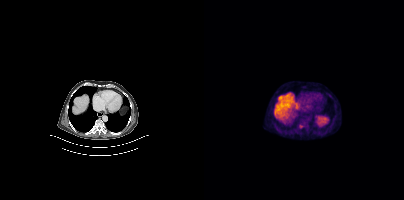
Coordinates are pixels of the whole 404×200 image, on the PET (right) panel. PSMA-avid tumor lesion bounding box (x1, y1, x2, y2): x1=299 y1=125 x2=303 y2=127.
modality: PSMA PET/CT | tracer: 18F-PSMA | view: axial